modality: PSMA PET/CT | tracer: 68Ga | view: axial | PET matrix: 256×256
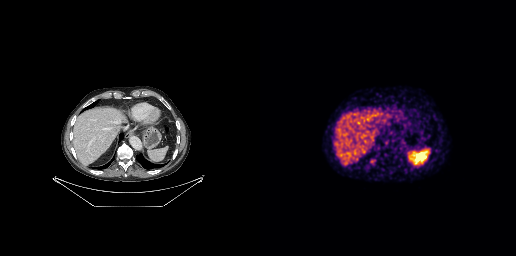
No PSMA-avid tumor lesions on this slice.